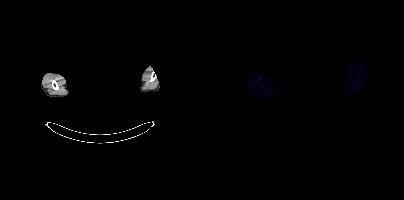
Findings: This slice has no annotated PSMA-avid lesion.
Technique: Left: CT. Right: PSMA PET, same axial level, 18F tracer. slice position z = 210 mm.
Note: An anonymization step blacked out a rectangle over the head in this scan.